Two-panel axial: CT | PSMA PET, 18F tracer. Acquired on Siemens Biograph mCT Flow 20. Slice position z = -1696 mm.
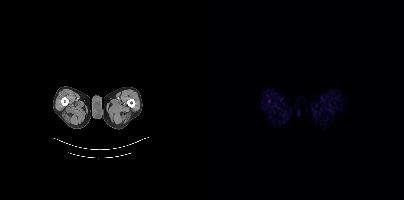
No PSMA-avid tumor lesions on this slice.